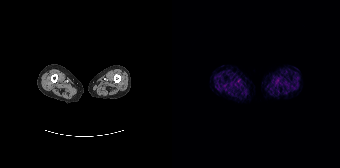
This slice has no annotated PSMA-avid lesion.